- Paired axial CT (left) and PSMA PET (right), 18F tracer
- acquired on GE Discovery 690
- slice position z = -861 mm
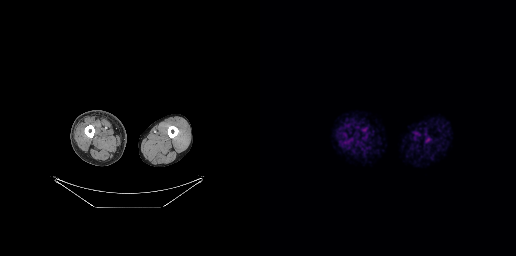
Findings: No PSMA-avid tumor lesions on this slice.